Left: CT. Right: PSMA PET, same axial level, [18F]PSMA-1007 tracer.
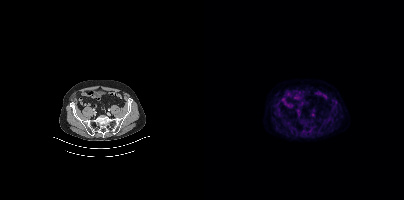
Negative for PSMA-avid disease on this slice.